- Two-panel axial: CT | PSMA PET, 18F tracer
- slice 182 of 401
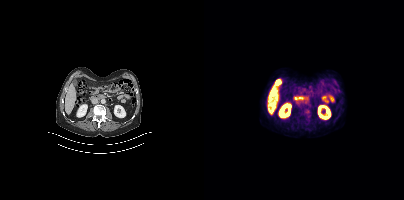
Findings: Negative for PSMA-avid disease on this slice.